The head region is masked for de-identification. Two-panel axial: CT | PSMA PET, 18F-PSMA tracer. Acquired on Siemens Biograph mCT Flow 20. Slice 377 of 381. PET matrix 200×200, 4.1 mm in-plane voxel size.
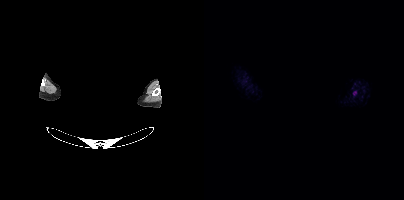
No tumor lesions annotated on this slice.